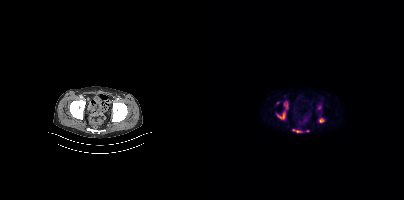
Coordinates are pixels of the whole 404×200 image, on the PET (right) panel. PSMA-avid tumor lesion bounding boxes (x1, y1, x2, y2): x1=277 y1=112 x2=285 y2=119 / x1=284 y1=102 x2=287 y2=108 / x1=293 y1=129 x2=301 y2=132 / x1=319 y1=118 x2=323 y2=122. Small PSMA-avid foci (2 to 4 PET voxels across) near (center x, center y): (319, 107) / (307, 130) / (277, 102).